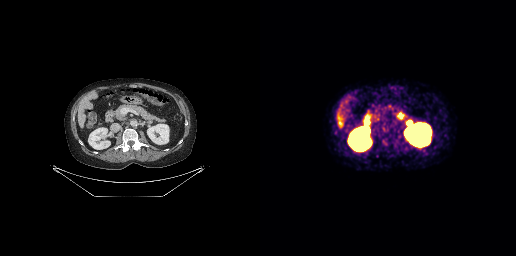
{"modality":"PSMA PET/CT","view":"axial","tracer":"68Ga","image_size":[516,256],"boxes_on":"pet_panel","coord_format":"x0,y0,x1,y1","lesion_bboxes":[[407,121,413,127]]}